- Left: CT. Right: PSMA PET, same axial level, 18F tracer
- acquired on Siemens Biograph mCT Flow 20
- PET matrix 200×200, 4.1 mm in-plane voxel size
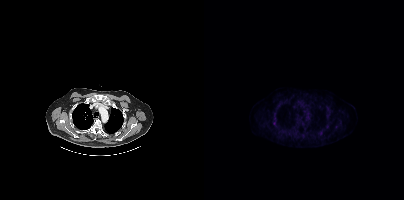
Findings: Only PSMA-avid lesion pieces thinner than 2 PET voxels on this slice (not listed).